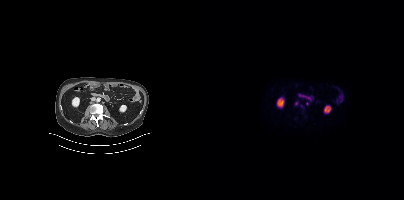
Two-panel axial: CT | PSMA PET, 18F tracer. PET matrix 200×200, 4.1 mm in-plane voxel size. Coordinates are pixels of the whole 404×200 image, on the PET (right) panel. PSMA-avid tumor lesion bounding box (x0,y0,x1,y1): [300,106,304,111]. Small PSMA-avid focus (2 to 4 PET voxels across) near (center x, center y): (296, 103).